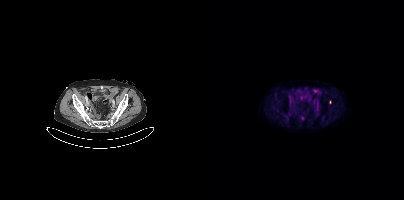
modality: PSMA PET/CT | tracer: 18F | view: axial
Only PSMA-avid lesion pieces thinner than 2 PET voxels on this slice (not listed).